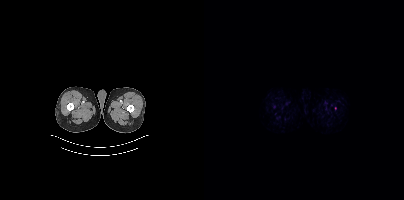
- Two-panel axial: CT | PSMA PET, 18F-PSMA tracer
- acquired on Siemens Biograph mCT Flow 20
Findings: This slice has no annotated PSMA-avid lesion.